modality: PSMA PET/CT | tracer: 18F-PSMA | view: axial | PET matrix: 200×200
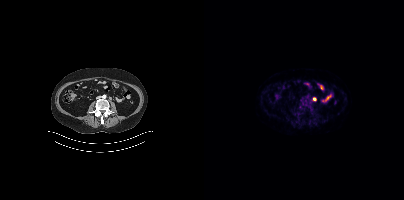
Coordinates are pixels of the whole 404×200 image, on the PET (right) panel. Small PSMA-avid focus (2 to 4 PET voxels across) near (center x, center y): (314, 98).